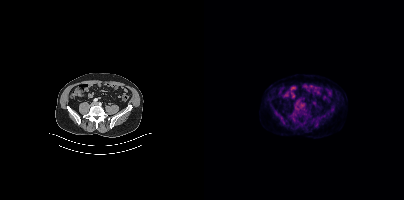
Technique: Left: CT. Right: PSMA PET, same axial level, 18F-PSMA tracer. acquired on Siemens Biograph mCT Flow 20. slice position z = -1434 mm.
Findings: No PSMA-avid tumor lesions on this slice.